- Left: CT. Right: PSMA PET, same axial level, [18F]PSMA-1007 tracer
- slice position z = -980 mm
- PET matrix 200×200, 4.1 mm in-plane voxel size
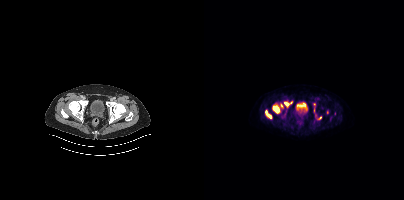
Findings: Coordinates are pixels of the whole 404×200 image, on the PET (right) panel. (showing 4 of 5 foci) PSMA-avid tumor lesion bounding boxes (x0,y0,x1,y1): [273,106,279,112] [265,110,271,118] [284,102,288,105]. Small PSMA-avid focus (2 to 4 PET voxels across) near (center x, center y): (320, 117).